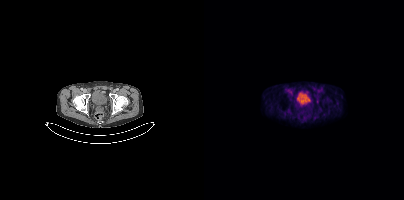
Findings: Coordinates are pixels of the whole 404×200 image, on the PET (right) panel. Small PSMA-avid focus (2 to 4 PET voxels across) near (center x, center y): (317, 101).
Technique: Paired axial CT (left) and PSMA PET (right), [18F]PSMA-1007 tracer.